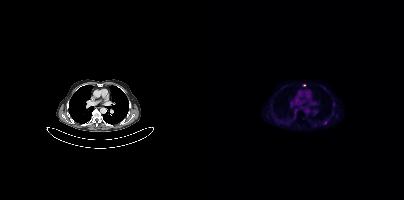
{"modality":"PSMA PET/CT","view":"axial","tracer":"18F","image_size":[404,200],"boxes_on":"pet_panel","coord_format":"x0,y0,x1,y1","lesion_bboxes":[],"small_foci_centers":[[325,122],[304,85]]}